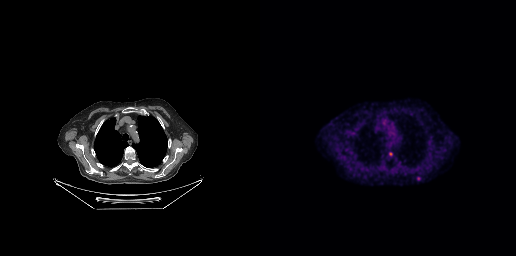
{"modality":"PSMA PET/CT","view":"axial","tracer":"18F-PSMA","image_size":[516,256],"boxes_on":"pet_panel","coord_format":"x0,y0,x1,y1","lesion_bboxes":[],"small_foci_centers":[[390,153]]}